modality: PSMA PET/CT | tracer: 18F | view: axial | PET matrix: 200×200
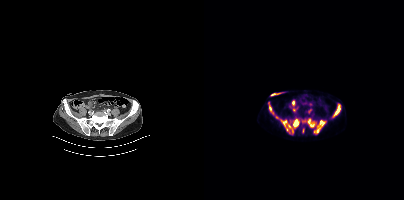
Coordinates are pixels of the whole 404×200 image, on the PET (right) panel. (showing 4 of 7 foci) PSMA-avid tumor lesion bounding boxes (x0, y0)-(x1, y1): (269, 104)-(299, 133) / (316, 120)-(326, 132) / (307, 118)-(315, 127) / (333, 104)-(340, 116).